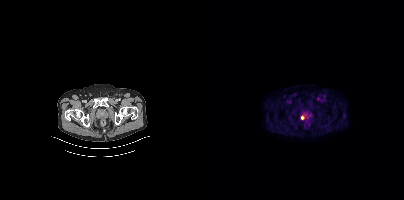
modality: PSMA PET/CT | tracer: [18F]PSMA-1007 | view: axial
Coordinates are pixels of the whole 404×200 image, on the PET (right) panel. Small PSMA-avid focus (2 to 4 PET voxels across) near (center x, center y): (302, 117).